Technique: Two-panel axial: CT | PSMA PET, 68Ga-PSMA tracer.
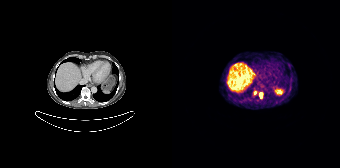
Findings: Coordinates are pixels of the whole 340×168 image, on the PET (right) panel. (showing 1 of 2 foci) PSMA-avid tumor lesion bounding box (x0, y0)-(x1, y1): (260, 93)-(262, 97).